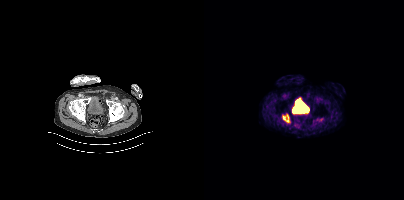
Findings: Coordinates are pixels of the whole 404×200 image, on the PET (right) panel. (showing 2 of 3 foci) PSMA-avid tumor lesion bounding box (x1, y1, x2, y2): x1=282 y1=114 x2=289 y2=122. Small PSMA-avid focus (2 to 4 PET voxels across) near (center x, center y): (320, 119).
- Paired axial CT (left) and PSMA PET (right), 18F tracer
- PET matrix 200×200, 4.1 mm in-plane voxel size